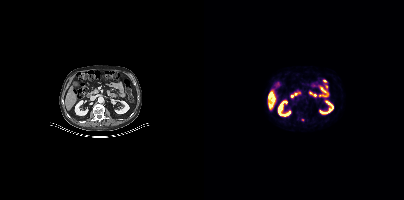
{"image_size":[404,200],"boxes_on":"pet_panel","coord_format":"x0,y0,x1,y1","lesion_bboxes":[],"small_foci_centers":[[302,119]],"modality":"PSMA PET/CT","view":"axial","tracer":"18F"}